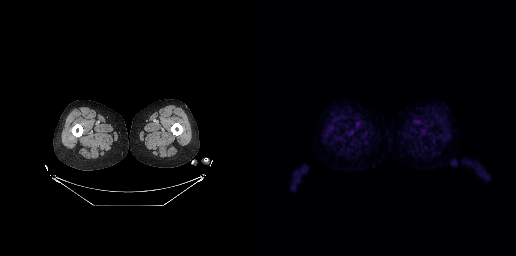
{"modality":"PSMA PET/CT","view":"axial","tracer":"18F-PSMA","image_size":[516,256],"boxes_on":"pet_panel","coord_format":"x0,y0,x1,y1","psma_avid_lesions":false}